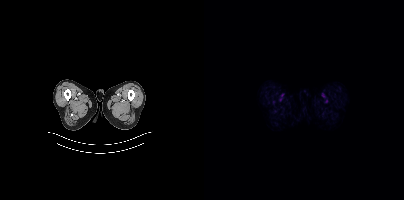
Negative for PSMA-avid disease on this slice.